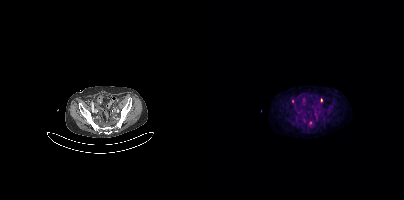
Findings: Coordinates are pixels of the whole 404×200 image, on the PET (right) panel. PSMA-avid tumor lesion bounding box (x1, y1, x2, y2): x1=320 y1=98 x2=322 y2=102. Small PSMA-avid foci (2 to 4 PET voxels across) near (center x, center y): (310, 122) | (292, 101).
Technique: Two-panel axial: CT | PSMA PET, [18F]PSMA-1007 tracer. acquired on Siemens Biograph mCT Flow 20. PET matrix 200×200, 4.1 mm in-plane voxel size.